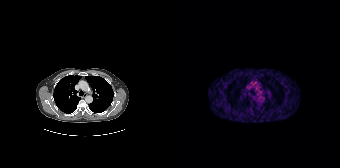
No tumor lesions annotated on this slice.